- Left: CT. Right: PSMA PET, same axial level, 18F-PSMA tracer
- acquired on Siemens Biograph mCT Flow 20
- slice 268 of 448
- PET matrix 200×200, 4.1 mm in-plane voxel size
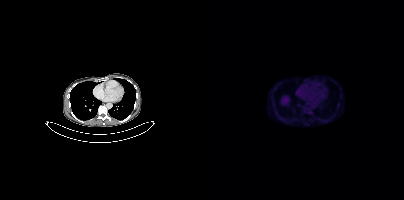
Findings: Coordinates are pixels of the whole 404×200 image, on the PET (right) panel. Small PSMA-avid foci (2 to 4 PET voxels across) near (center x, center y): (323, 121); (296, 92).